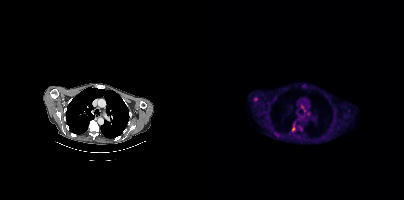
{"modality":"PSMA PET/CT","view":"axial","tracer":"18F-PSMA","image_size":[404,200],"boxes_on":"pet_panel","coord_format":"x0,y0,x1,y1","lesion_bboxes":[[292,121,295,131],[254,97,257,101]],"small_foci_centers":[[304,110],[302,106],[308,114],[348,111]]}